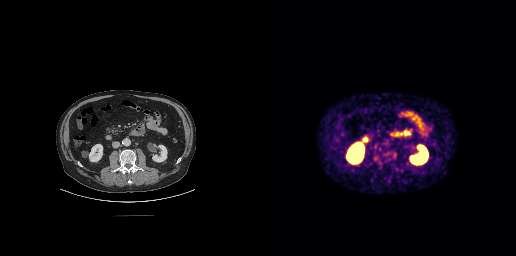
modality: PSMA PET/CT | tracer: 18F | view: axial | PET matrix: 256×256
Coordinates are pixels of the whole 516×256 image, on the PET (right) panel. Small PSMA-avid focus (2 to 4 PET voxels across) near (center x, center y): (375, 158).